modality: PSMA PET/CT | tracer: [18F]PSMA-1007 | view: axial | de-identification: head region blanked (face removed)
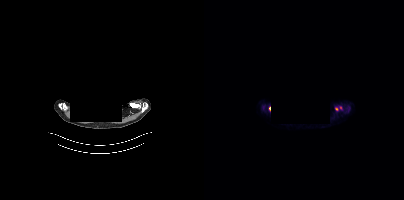
Coordinates are pixels of the whole 404×200 image, on the PET (right) panel. PSMA-avid tumor lesion bounding box (x0, y0)-(x1, y1): (335, 106)-(342, 110).